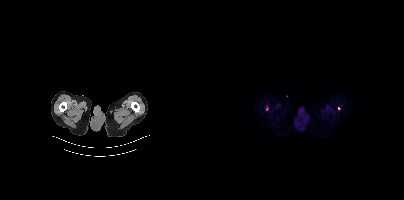
{"image_size":[404,200],"boxes_on":"pet_panel","coord_format":"x0,y0,x1,y1","lesion_bboxes":[],"small_foci_centers":[[339,108],[267,109]],"modality":"PSMA PET/CT","view":"axial","tracer":"[18F]PSMA-1007"}